- Left: CT. Right: PSMA PET, same axial level, 18F tracer
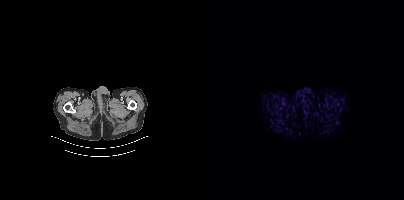
Findings: No tumor lesions annotated on this slice.